Any black rectangle over the head is a privacy mask, not anatomy.
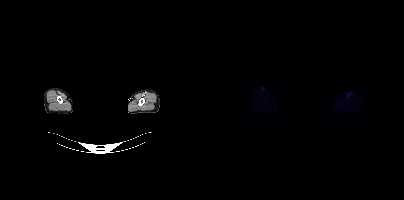
Negative for PSMA-avid disease on this slice.